Paired axial CT (left) and PSMA PET (right), 18F tracer. Slice 162 of 421.
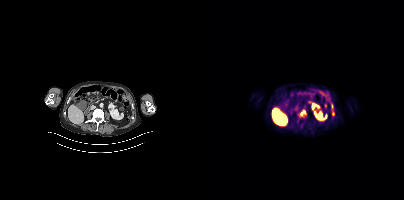
Coordinates are pixels of the whole 404×200 image, on the PET (right) panel. PSMA-avid tumor lesion bounding boxes:
| # | x0 | y0 | x1 | y1 |
|---|---|---|---|---|
| 1 | 300 | 110 | 305 | 115 |
| 2 | 331 | 104 | 333 | 109 |
Small PSMA-avid focus (2 to 4 PET voxels across) near (center x, center y): (333, 113).